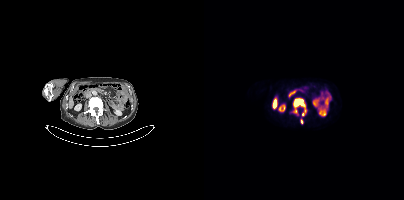
Coordinates are pixels of the whole 404×200 image, on the PET (right) panel. PSMA-avid tumor lesion bounding boxes (x0,y0,x1,y1): [291,98,306,115]; [301,119,302,123].